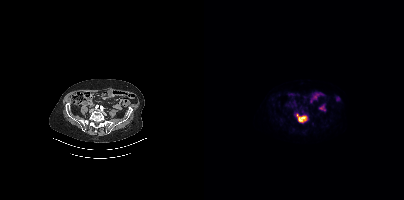
Findings: Coordinates are pixels of the whole 404×200 image, on the PET (right) panel. PSMA-avid tumor lesion bounding box (x1, y1, x2, y2): x1=295 y1=113 x2=308 y2=123.
Technique: Two-panel axial: CT | PSMA PET, [18F]PSMA-1007 tracer. acquired on Siemens Biograph mCT Flow 20.